Technique: Two-panel axial: CT | PSMA PET, [18F]PSMA-1007 tracer. slice 143 of 367. PET matrix 200×200, 4.1 mm in-plane voxel size.
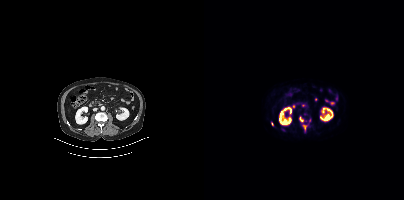
Findings: Coordinates are pixels of the whole 404×200 image, on the PET (right) panel. (showing 2 of 3 foci) PSMA-avid tumor lesion bounding boxes (x0, y0)-(x1, y1): (299, 117)-(303, 121); (304, 125)-(305, 131).